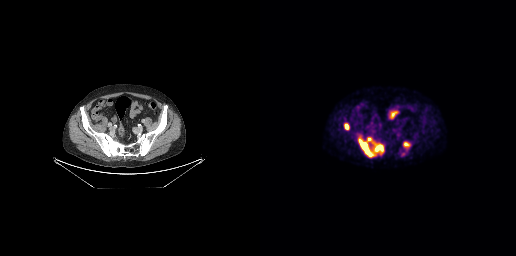
Coordinates are pixels of the whole 516×256 image, on the PET (right) panel. PSMA-avid tumor lesion bounding boxes (x1, y1, x2, y2): x1=358 y1=137 x2=383 y2=157 | x1=344 y1=123 x2=349 y2=129 | x1=403 y1=142 x2=409 y2=147.
modality: PSMA PET/CT | tracer: [18F]PSMA-1007 | view: axial